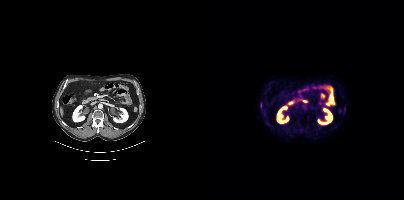
Findings: No PSMA-avid tumor lesions on this slice.
Technique: Two-panel axial: CT | PSMA PET, [18F]PSMA-1007 tracer.